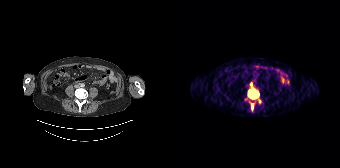
Coordinates are pixels of the whole 340×168 image, on the PET (right) panel. (showing 3 of 4 foci) PSMA-avid tumor lesion bounding boxes (x0,y0,x1,y1): [248,88,258,97]; [251,104,253,109]. Small PSMA-avid focus (2 to 4 PET voxels across) near (center x, center y): (259, 101).
modality: PSMA PET/CT | tracer: 68Ga | view: axial | PET matrix: 168×168